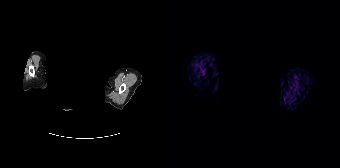
Negative for PSMA-avid disease on this slice. A rectangular block over the head has been blanked out for de-identification. Paired axial CT (left) and PSMA PET (right), [68Ga]Ga-PSMA-11 tracer. PET matrix 168×168, 4.1 mm in-plane voxel size.